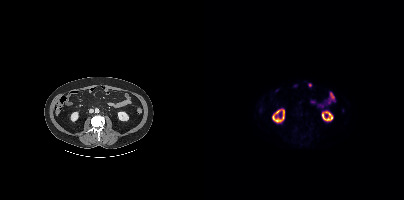
{"modality":"PSMA PET/CT","view":"axial","tracer":"[18F]PSMA-1007","image_size":[404,200],"boxes_on":"pet_panel","coord_format":"x0,y0,x1,y1","psma_avid_lesions":false}